- Paired axial CT (left) and PSMA PET (right), 18F tracer
- slice 286 of 393
- PET matrix 200×200, 4.1 mm in-plane voxel size
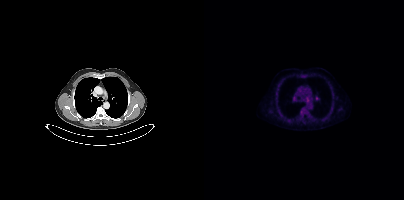
Findings: Coordinates are pixels of the whole 404×200 image, on the PET (right) panel. Small PSMA-avid focus (2 to 4 PET voxels across) near (center x, center y): (307, 98).